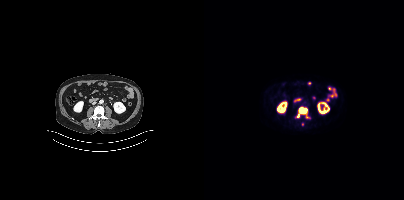
Coordinates are pixels of the whole 404×200 image, on the PET (right) panel. (showing 1 of 2 foci) PSMA-avid tumor lesion bounding box (x0,y0,x1,y1): [295,106,310,118]. Two-panel axial: CT | PSMA PET, [18F]PSMA-1007 tracer. Acquired on Siemens Biograph mCT Flow 20. PET matrix 200×200, 4.1 mm in-plane voxel size.